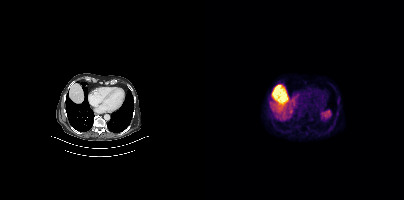
No tumor lesions annotated on this slice.